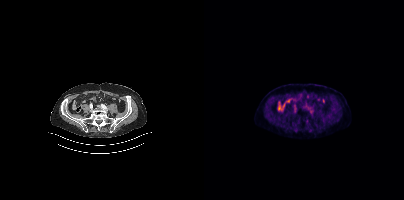
No tumor lesions annotated on this slice.